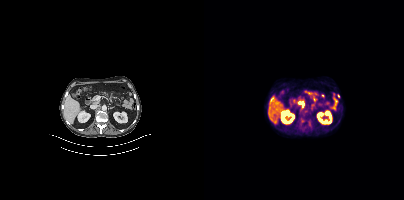
Two-panel axial: CT | PSMA PET, [18F]PSMA-1007 tracer. Acquired on Siemens Biograph mCT Flow 20. PET matrix 200×200, 4.1 mm in-plane voxel size. Coordinates are pixels of the whole 404×200 image, on the PET (right) panel. Small PSMA-avid foci (2 to 4 PET voxels across) near (center x, center y): (302, 121); (309, 123); (338, 95).